- Two-panel axial: CT | PSMA PET, 18F-PSMA tracer
- acquired on Siemens Biograph mCT Flow 20
- PET matrix 200×200, 4.1 mm in-plane voxel size
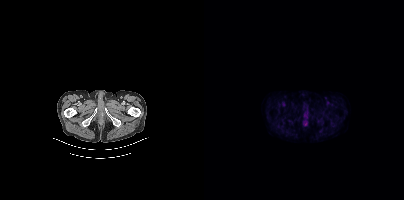
Findings: This slice has no annotated PSMA-avid lesion.